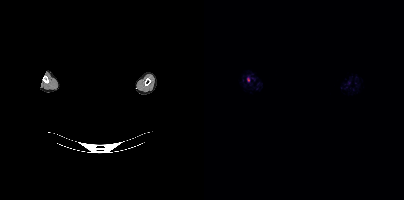
Technique: Two-panel axial: CT | PSMA PET, 18F-PSMA tracer. slice position z = -62 mm.
Note: The head region is masked for de-identification.
Findings: No PSMA-avid tumor lesions on this slice.